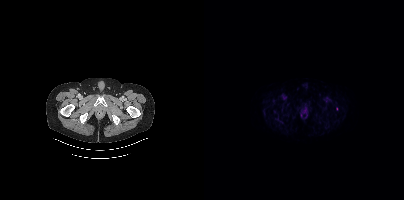
Only PSMA-avid lesion pieces thinner than 2 PET voxels on this slice (not listed). Left: CT. Right: PSMA PET, same axial level, 18F tracer. Slice 41 of 444.